Left: CT. Right: PSMA PET, same axial level, [68Ga]Ga-PSMA-11 tracer. Acquired on Siemens Biograph mCT Flow 20. PET matrix 200×200, 4.1 mm in-plane voxel size.
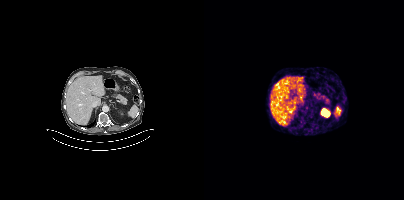
No PSMA-avid tumor lesions on this slice.